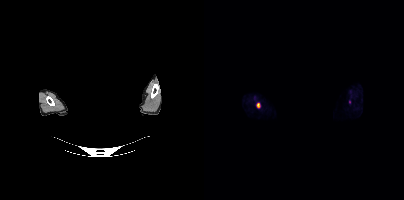
- a rectangle over the head was blacked out to remove identifiable facial features
- Left: CT. Right: PSMA PET, same axial level, 18F-PSMA tracer
- slice 430 of 466
- PET matrix 200×200, 4.1 mm in-plane voxel size
Findings: Coordinates are pixels of the whole 404×200 image, on the PET (right) panel. PSMA-avid tumor lesion bounding box (x1, y1, x2, y2): x1=256 y1=102 x2=260 y2=108.